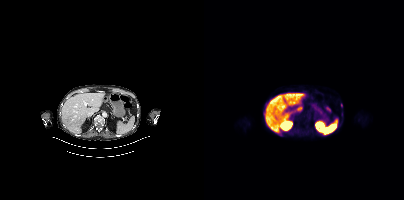
Left: CT. Right: PSMA PET, same axial level, 18F tracer. Slice 227 of 415. Coordinates are pixels of the whole 404×200 image, on the PET (right) panel. PSMA-avid tumor lesion bounding box (x0, y0)-(x1, y1): (341, 103)-(342, 107). Small PSMA-avid focus (2 to 4 PET voxels across) near (center x, center y): (341, 114).